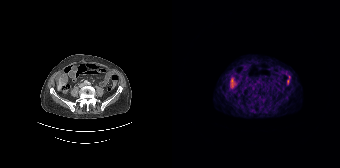
{"image_size":[340,168],"boxes_on":"pet_panel","coord_format":"x0,y0,x1,y1","lesion_bboxes":[[230,79,235,86]],"modality":"PSMA PET/CT","view":"axial","tracer":"68Ga"}